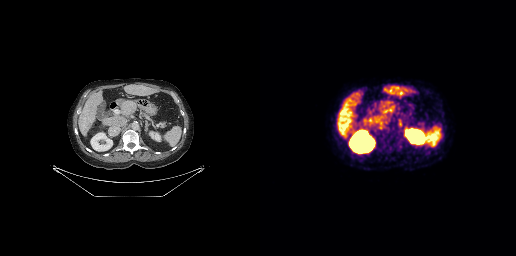
{"modality":"PSMA PET/CT","view":"axial","tracer":"68Ga","image_size":[516,256],"boxes_on":"pet_panel","coord_format":"x0,y0,x1,y1","psma_avid_lesions":false}